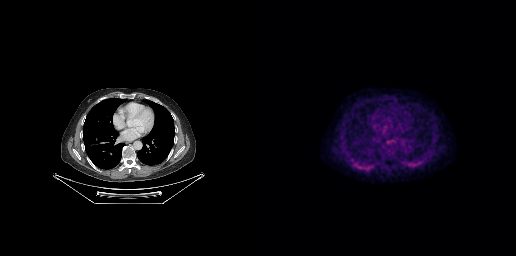
Findings: This slice has no annotated PSMA-avid lesion.
Technique: Left: CT. Right: PSMA PET, same axial level, [18F]PSMA-1007 tracer. PET matrix 256×256, 2.7 mm in-plane voxel size.